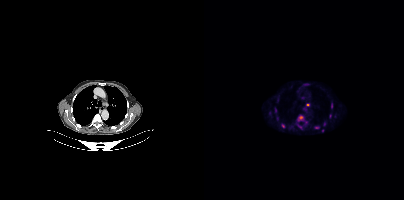
Coordinates are pixels of the whole 404×200 image, on the PET (right) panel. (showing 10 of 13 foci) PSMA-avid tumor lesion bounding boxes (x1, y1, x2, y2): x1=297 y1=115 x2=303 y2=121 / x1=275 y1=108 x2=276 y2=112. Small PSMA-avid foci (2 to 4 PET voxels across) near (center x, center y): (307, 105) / (283, 125) / (331, 105) / (316, 127) / (303, 97) / (269, 113) / (330, 116) / (322, 130).